Two-panel axial: CT | PSMA PET, 18F-PSMA tracer. Acquired on Siemens Biograph mCT Flow 20. Slice position z = -1481 mm. PET matrix 200×200, 4.1 mm in-plane voxel size.
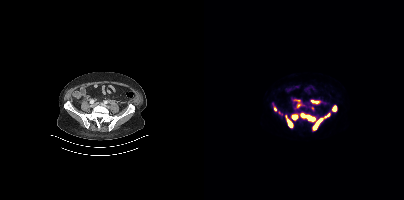
Coordinates are pixels of the whole 404×200 image, on the PET (right) panel. PSMA-avid tumor lesion bounding boxes (partial; 1 more focus not listed):
| # | x0 | y0 | x1 | y1 |
|---|---|---|---|---|
| 1 | 312 | 113 | 330 | 130 |
| 2 | 300 | 113 | 315 | 121 |
| 3 | 285 | 115 | 293 | 127 |
| 4 | 291 | 114 | 298 | 120 |
| 5 | 311 | 100 | 319 | 103 |
| 6 | 332 | 106 | 336 | 111 |
Small PSMA-avid foci (2 to 4 PET voxels across) near (center x, center y): (298, 105); (275, 108); (297, 100).